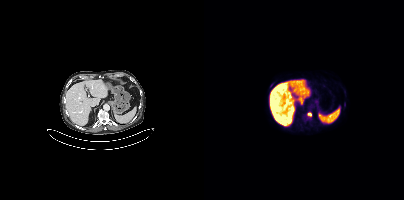
Paired axial CT (left) and PSMA PET (right), 18F tracer.
Coordinates are pixels of the whole 404×200 image, on the PET (right) panel. PSMA-avid tumor lesion bounding boxes:
| # | x0 | y0 | x1 | y1 |
|---|---|---|---|---|
| 1 | 308 | 112 | 311 | 116 |
| 2 | 270 | 83 | 272 | 87 |
Small PSMA-avid focus (2 to 4 PET voxels across) near (center x, center y): (310, 118).